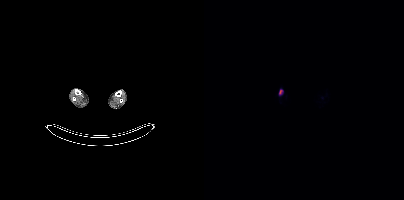
Coordinates are pixels of the whole 404×200 image, on the PET (right) panel. PSMA-avid tumor lesion bounding boxes:
| # | x0 | y0 | x1 | y1 |
|---|---|---|---|---|
| 1 | 279 | 90 | 282 | 94 |
Paired axial CT (left) and PSMA PET (right), 18F-PSMA tracer.